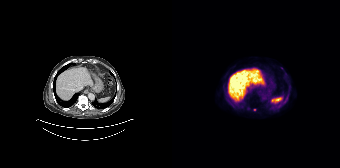
Left: CT. Right: PSMA PET, same axial level, 18F-PSMA tracer. Slice 102 of 165. PET matrix 168×168, 4.1 mm in-plane voxel size. Coordinates are pixels of the whole 340×168 image, on the PET (right) panel. Small PSMA-avid focus (2 to 4 PET voxels across) near (center x, center y): (254, 109).